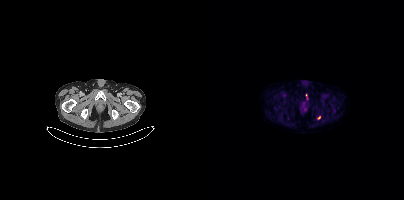
Coordinates are pixels of the whole 404×200 image, on the PET (right) panel. (showing 2 of 3 foci) Small PSMA-avid foci (2 to 4 PET voxels across) near (center x, center y): (319, 117) / (306, 95).
modality: PSMA PET/CT | tracer: [18F]PSMA-1007 | view: axial